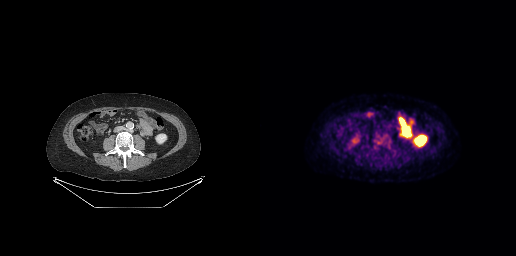
{"image_size":[516,256],"boxes_on":"pet_panel","coord_format":"x0,y0,x1,y1","psma_avid_lesions":false,"modality":"PSMA PET/CT","view":"axial","tracer":"[18F]PSMA-1007"}